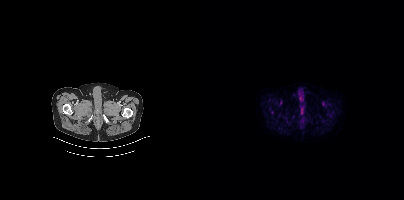
modality: PSMA PET/CT | tracer: 18F-PSMA | view: axial
No tumor lesions annotated on this slice.